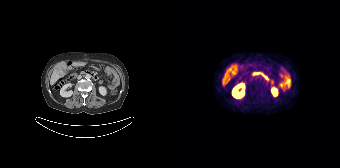
Technique: Two-panel axial: CT | PSMA PET, 68Ga-PSMA tracer. slice 70 of 165. PET matrix 168×168, 4.1 mm in-plane voxel size.
Findings: Coordinates are pixels of the whole 340×168 image, on the PET (right) panel. Small PSMA-avid focus (2 to 4 PET voxels across) near (center x, center y): (223, 84).